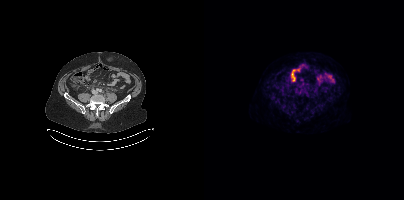
{"modality":"PSMA PET/CT","view":"axial","tracer":"[18F]PSMA-1007","image_size":[404,200],"boxes_on":"pet_panel","coord_format":"x0,y0,x1,y1","lesion_bboxes":[[303,90,308,95]]}